Left: CT. Right: PSMA PET, same axial level, 18F tracer. Slice position z = -1202 mm.
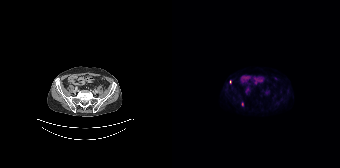
Only PSMA-avid lesion pieces thinner than 2 PET voxels on this slice (not listed).